- Left: CT. Right: PSMA PET, same axial level, [18F]PSMA-1007 tracer
- acquired on GE Discovery 690
- slice position z = -701 mm
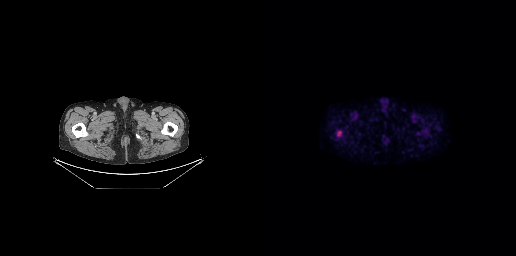
Findings: Coordinates are pixels of the whole 516×256 image, on the PET (right) panel. PSMA-avid tumor lesion bounding box (x0, y0)-(x1, y1): (336, 130)-(342, 136).